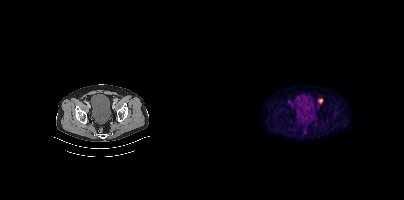
Coordinates are pixels of the whole 404×200 image, on the PET (right) panel. PSMA-avid tumor lesion bounding box (x0,y0,x1,y1): [318,98,322,103].